Two-panel axial: CT | PSMA PET, [68Ga]Ga-PSMA-11 tracer. Acquired on Siemens Biograph 64-4R TruePoint. Slice position z = -900 mm. PET matrix 168×168, 4.1 mm in-plane voxel size.
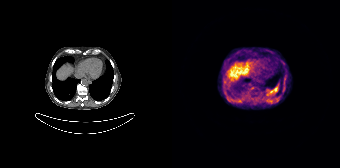
Coordinates are pixels of the whole 340×168 image, on the PET (right) panel. (showing 1 of 2 foci) Small PSMA-avid focus (2 to 4 PET voxels across) near (center x, center y): (276, 99).